- Two-panel axial: CT | PSMA PET, 18F tracer
- slice 96 of 263
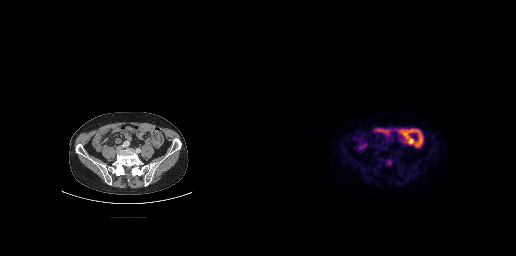
Findings: Coordinates are pixels of the whole 516×256 image, on the PET (right) panel. PSMA-avid tumor lesion bounding box (x0,y0,x1,y1): [385,158,393,166].